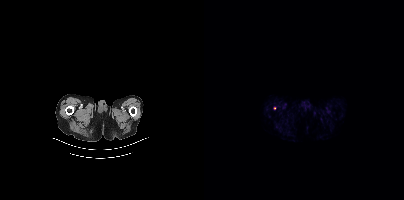
Coordinates are pixels of the whole 404×200 image, on the PET (right) panel. Small PSMA-avid focus (2 to 4 PET voxels across) near (center x, center y): (274, 108).